modality: PSMA PET/CT | tracer: [18F]PSMA-1007 | view: axial
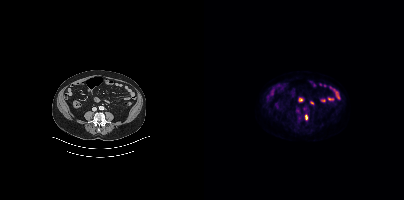
Coordinates are pixels of the whole 404×200 image, on the PET (right) panel. PSMA-avid tumor lesion bounding box (x0,y0,x1,y1): [305,115,307,119].